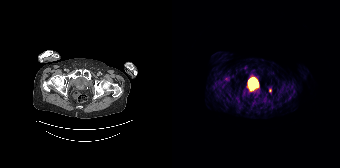
- Left: CT. Right: PSMA PET, same axial level, 68Ga tracer
- PET matrix 168×168, 4.1 mm in-plane voxel size
Findings: Coordinates are pixels of the whole 340×168 image, on the PET (right) panel. Small PSMA-avid focus (2 to 4 PET voxels across) near (center x, center y): (270, 90).